Technique: Two-panel axial: CT | PSMA PET, 18F-PSMA tracer. slice 59 of 425. PET matrix 200×200, 4.1 mm in-plane voxel size.
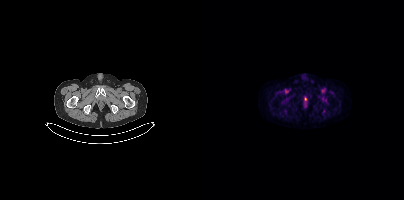
Findings: Coordinates are pixels of the whole 404×200 image, on the PET (right) panel. Small PSMA-avid focus (2 to 4 PET voxels across) near (center x, center y): (305, 98).